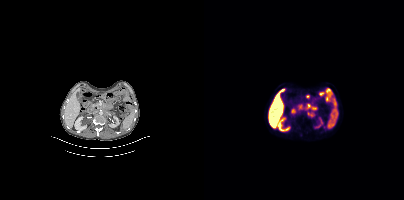
Paired axial CT (left) and PSMA PET (right), 18F tracer. Acquired on Siemens Biograph mCT Flow 20. Coordinates are pixels of the whole 404×200 image, on the PET (right) panel. PSMA-avid tumor lesion bounding boxes (x1, y1, x2, y2): x1=307 y1=112 x2=314 y2=116 / x1=311 y1=107 x2=315 y2=110 / x1=307 y1=104 x2=310 y2=108. Small PSMA-avid focus (2 to 4 PET voxels across) near (center x, center y): (300, 106).